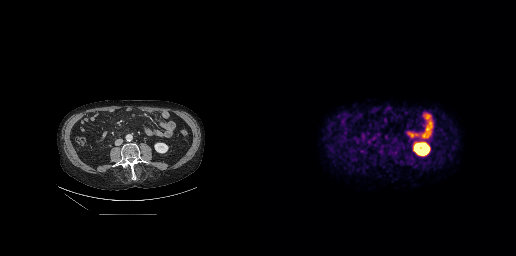
Negative for PSMA-avid disease on this slice.
modality: PSMA PET/CT | tracer: 18F | view: axial